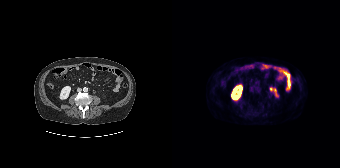
Left: CT. Right: PSMA PET, same axial level, 18F tracer. Acquired on Siemens Biograph 64-4R TruePoint. Negative for PSMA-avid disease on this slice.